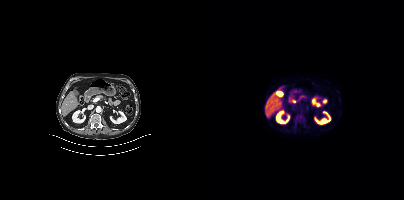
modality: PSMA PET/CT | tracer: 18F | view: axial | PET matrix: 200×200
No PSMA-avid tumor lesions on this slice.